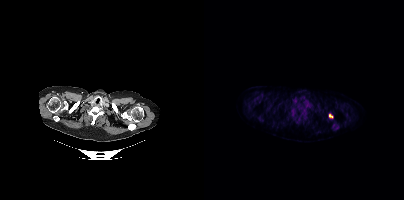
{"modality":"PSMA PET/CT","view":"axial","tracer":"18F-PSMA","image_size":[404,200],"boxes_on":"pet_panel","coord_format":"x0,y0,x1,y1","lesion_bboxes":[[329,114,333,118]]}